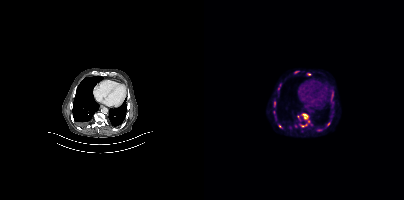
Paired axial CT (left) and PSMA PET (right), 18F-PSMA tracer. PET matrix 200×200, 4.1 mm in-plane voxel size.
Coordinates are pixels of the whole 404×200 image, on the PET (right) panel. PSMA-avid tumor lesion bounding boxes (partial; 5 more foci not listed):
| # | x0 | y0 | x1 | y1 |
|---|---|---|---|---|
| 1 | 299 | 113 | 312 | 127 |
| 2 | 274 | 101 | 275 | 106 |
| 3 | 327 | 122 | 330 | 126 |
Small PSMA-avid foci (2 to 4 PET voxels across) near (center x, center y): (308, 74); (296, 72); (279, 126); (280, 84); (332, 96).